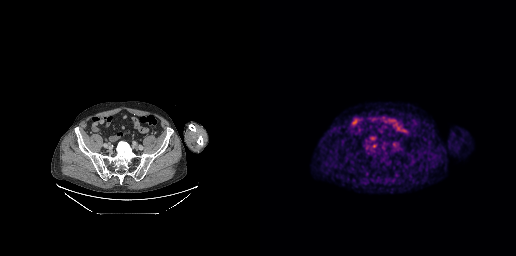
Technique: Two-panel axial: CT | PSMA PET, 18F tracer. PET matrix 256×256, 2.7 mm in-plane voxel size.
Findings: Coordinates are pixels of the whole 516×256 image, on the PET (right) panel. Small PSMA-avid focus (2 to 4 PET voxels across) near (center x, center y): (374, 145).